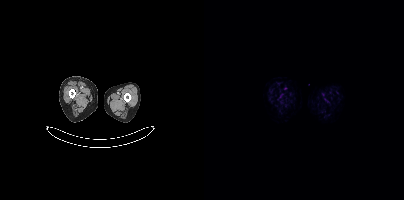
No PSMA-avid tumor lesions on this slice.
modality: PSMA PET/CT | tracer: 18F | view: axial